- Two-panel axial: CT | PSMA PET, 18F tracer
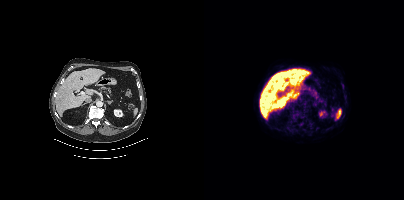
Findings: No PSMA-avid tumor lesions on this slice.